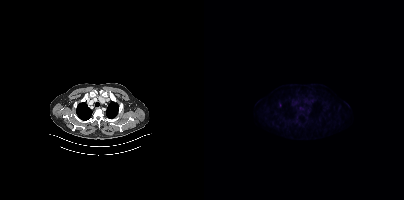
{"modality":"PSMA PET/CT","view":"axial","tracer":"18F","image_size":[404,200],"boxes_on":"pet_panel","coord_format":"x0,y0,x1,y1","lesion_bboxes":[],"small_foci_centers":[[280,104]]}